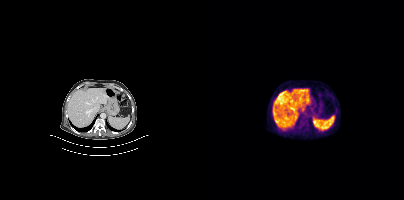
modality: PSMA PET/CT | tracer: [18F]PSMA-1007 | view: axial | PET matrix: 200×200
No PSMA-avid tumor lesions on this slice.